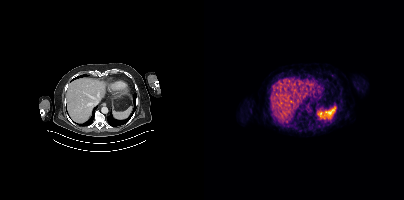
Findings: Negative for PSMA-avid disease on this slice.
- Left: CT. Right: PSMA PET, same axial level, [68Ga]Ga-PSMA-11 tracer
- acquired on Siemens Biograph mCT Flow 20
- PET matrix 200×200, 4.1 mm in-plane voxel size